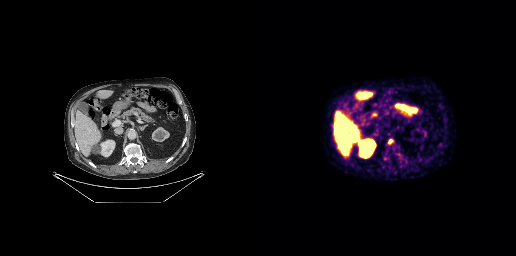
Coordinates are pixels of the whole 516×256 image, on the PET (right) panel. PSMA-avid tumor lesion bounding box (x0,y0,x1,y1): [388,139,393,144].